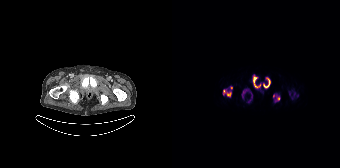
Findings: Coordinates are pixels of the whole 340×168 image, on the PET (right) panel. (showing 11 of 13 foci) PSMA-avid tumor lesion bounding boxes (x0, y0)-(x1, y1): (223, 89)-(231, 97) / (253, 76)-(260, 88) / (263, 77)-(270, 88) / (275, 95)-(280, 101) / (289, 91)-(290, 95) / (294, 92)-(295, 96). Small PSMA-avid foci (2 to 4 PET voxels across) near (center x, center y): (231, 87) / (273, 95) / (243, 92) / (297, 95) / (292, 98).
- Left: CT. Right: PSMA PET, same axial level, 18F tracer
- acquired on Siemens Biograph 64-4R TruePoint
- slice position z = -1245 mm
- PET matrix 168×168, 4.1 mm in-plane voxel size